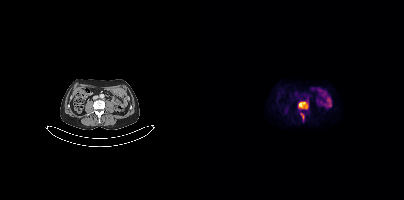
Coordinates are pixels of the whole 404×200 image, on the PET (right) panel. PSMA-avid tumor lesion bounding boxes (x0, y0)-(x1, y1): (298, 101)-(308, 109) / (300, 113)-(304, 119).